modality: PSMA PET/CT | tracer: [18F]PSMA-1007 | view: axial | PET matrix: 200×200
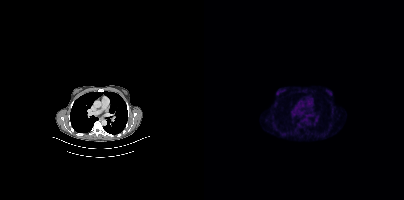
No PSMA-avid tumor lesions on this slice.